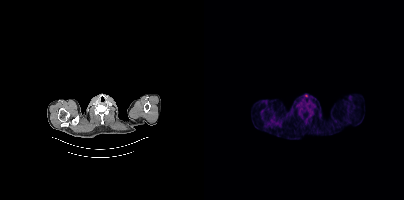
- Two-panel axial: CT | PSMA PET, 18F tracer
Findings: No PSMA-avid tumor lesions on this slice.